modality: PSMA PET/CT | tracer: 18F | view: axial | PET matrix: 200×200 | de-identification: rectangular block set to black
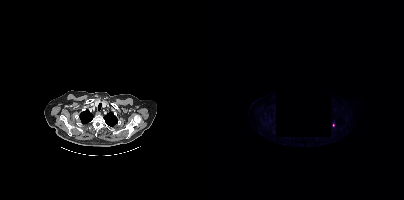
Coordinates are pixels of the whole 404×200 image, on the PET (right) panel. Small PSMA-avid focus (2 to 4 PET voxels across) near (center x, center y): (333, 125).